modality: PSMA PET/CT | tracer: 68Ga-PSMA | view: axial | PET matrix: 200×200
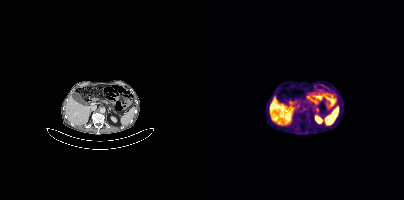
Coordinates are pixels of the whole 404×200 image, on the PET (right) panel. Small PSMA-avid focus (2 to 4 PET voxels across) near (center x, center y): (317, 109).